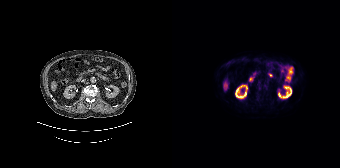
Coordinates are pixels of the whole 340×168 image, on the PET (right) panel. Small PSMA-avid focus (2 to 4 PET voxels across) near (center x, center y): (259, 88).